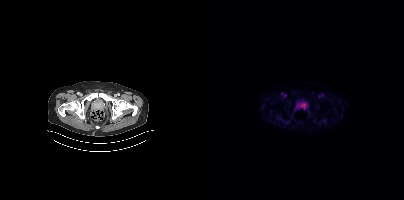
Coordinates are pixels of the whole 404×200 image, on the PET (right) panel. PSMA-avid tumor lesion bounding box (x0,y0,x1,y1): [299,103,306,109].